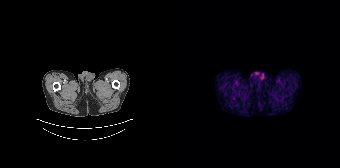
{"modality":"PSMA PET/CT","view":"axial","tracer":"68Ga","image_size":[340,168],"boxes_on":"pet_panel","coord_format":"x0,y0,x1,y1","psma_avid_lesions":false}